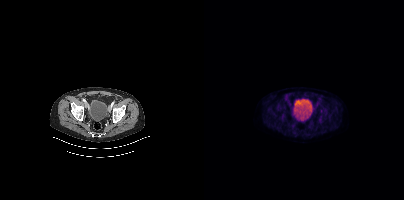
No PSMA-avid tumor lesions on this slice. Two-panel axial: CT | PSMA PET, [18F]PSMA-1007 tracer. PET matrix 200×200, 4.1 mm in-plane voxel size.